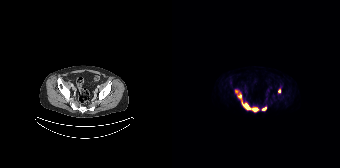
Findings: Coordinates are pixels of the whole 340×168 image, on the PET (right) panel. PSMA-avid tumor lesion bounding boxes (x0, y0)-(x1, y1): (237, 93)-(258, 111) | (262, 106)-(266, 110). Small PSMA-avid foci (2 to 4 PET voxels across) near (center x, center y): (279, 90) | (236, 91).
- Paired axial CT (left) and PSMA PET (right), [18F]PSMA-1007 tracer
- acquired on Siemens Biograph 64-4R TruePoint
- slice 44 of 165
- PET matrix 168×168, 4.1 mm in-plane voxel size